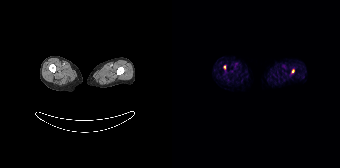
- Paired axial CT (left) and PSMA PET (right), [68Ga]Ga-PSMA-11 tracer
- acquired on Siemens Biograph 64-4R TruePoint
- PET matrix 168×168, 4.1 mm in-plane voxel size
Findings: Coordinates are pixels of the whole 340×168 image, on the PET (right) panel. Small PSMA-avid foci (2 to 4 PET voxels across) near (center x, center y): (293, 70) | (224, 67).